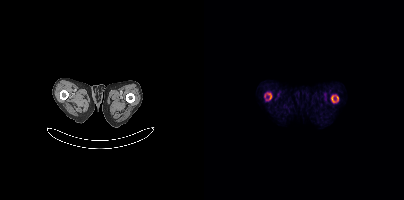
Paired axial CT (left) and PSMA PET (right), 18F-PSMA tracer. Slice 23 of 401. PET matrix 200×200, 4.1 mm in-plane voxel size.
Coordinates are pixels of the whole 404×200 image, on the PET (right) panel. PSMA-avid tumor lesion bounding boxes (partial; 1 more focus not listed):
| # | x0 | y0 | x1 | y1 |
|---|---|---|---|---|
| 1 | 331 | 95 | 338 | 102 |
| 2 | 267 | 93 | 271 | 99 |